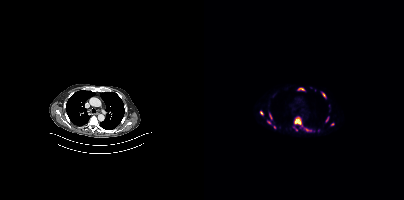
Technique: Left: CT. Right: PSMA PET, same axial level, [18F]PSMA-1007 tracer. PET matrix 200×200, 4.1 mm in-plane voxel size.
Findings: Coordinates are pixels of the whole 404×200 image, on the PET (right) panel. (showing 11 of 12 foci) PSMA-avid tumor lesion bounding boxes (x0,y0,x1,y1): [294,116,302,126]; [321,92,326,97]; [298,88,304,90]; [269,113,271,118]; [326,117,328,121]; [293,127,297,130]; [306,129,310,130]. Small PSMA-avid foci (2 to 4 PET voxels across) near (center x, center y): (261, 112); (332, 124); (269, 122); (274, 127).